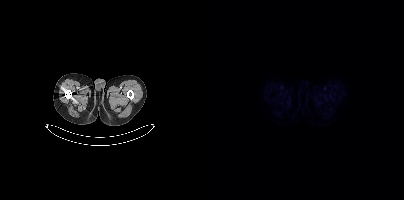
Paired axial CT (left) and PSMA PET (right), 18F tracer. Acquired on Siemens Biograph mCT Flow 20. PET matrix 200×200, 4.1 mm in-plane voxel size. Negative for PSMA-avid disease on this slice.